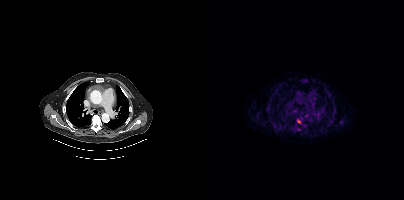
Coordinates are pixels of the whole 404×200 image, on the PET (right) panel. PSMA-avid tumor lesion bounding box (x1, y1, x2, y2): x1=297 y1=119 x2=301 y2=123. Small PSMA-avid focus (2 to 4 PET voxels across) near (center x, center y): (298, 129).
modality: PSMA PET/CT | tracer: [18F]PSMA-1007 | view: axial